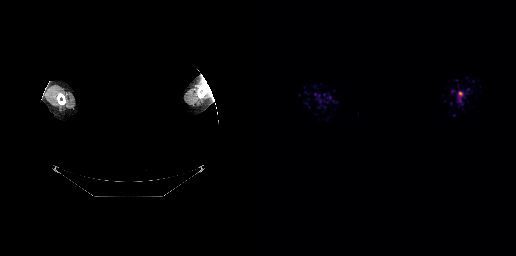
Coordinates are pixels of the whole 516×256 image, on the PET (right) panel. Small PSMA-avid focus (2 to 4 PET voxels across) near (center x, center y): (460, 93).
An anonymization step blacked out a rectangle over the head in this scan.